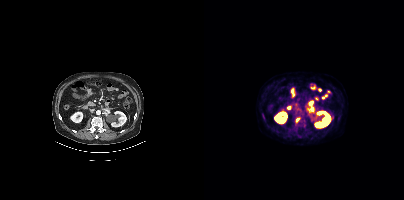
Coordinates are pixels of the whole 404×200 image, on the PET (right) panel. Small PSMA-avid focus (2 to 4 PET voxels across) near (center x, center y): (297, 119).